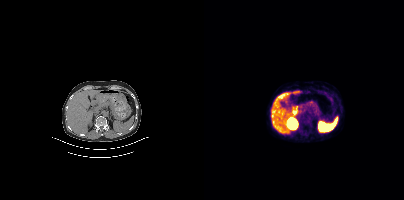
Negative for PSMA-avid disease on this slice.
modality: PSMA PET/CT | tracer: 68Ga | view: axial | PET matrix: 200×200